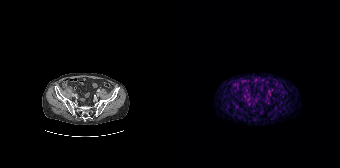
No PSMA-avid tumor lesions on this slice.